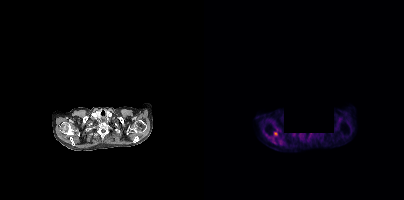
{"modality":"PSMA PET/CT","view":"axial","tracer":"18F","image_size":[404,200],"boxes_on":"pet_panel","coord_format":"x0,y0,x1,y1","redaction":"black rectangle is a privacy mask","partial":true,"lesion_bboxes":[],"small_foci_centers":[[275,133]]}